Technique: Paired axial CT (left) and PSMA PET (right), [18F]PSMA-1007 tracer. acquired on Siemens Biograph mCT Flow 20. slice position z = 374 mm. PET matrix 200×200, 4.1 mm in-plane voxel size.
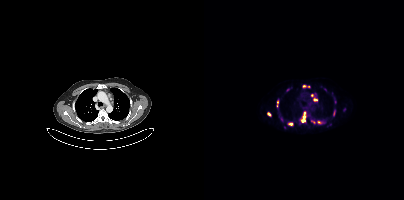
Findings: Coordinates are pixels of the whole 404×200 image, on the PET (right) panel. (showing 11 of 15 foci) PSMA-avid tumor lesion bounding boxes (x1, y1, x2, y2): x1=301 y1=112 x2=305 y2=122; x1=317 y1=120 x2=322 y2=124; x1=302 y1=85 x2=309 y2=87; x1=333 y1=110 x2=335 y2=115; x1=288 y1=123 x2=292 y2=125; x1=277 y1=100 x2=278 y2=107. Small PSMA-avid foci (2 to 4 PET voxels across) near (center x, center y): (312, 95); (269, 114); (281, 119); (315, 99); (312, 121).